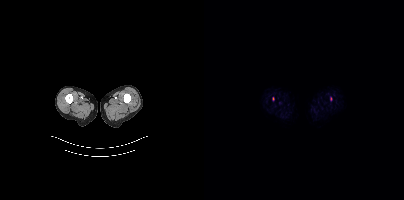
{"modality":"PSMA PET/CT","view":"axial","tracer":"[18F]PSMA-1007","image_size":[404,200],"boxes_on":"pet_panel","coord_format":"x0,y0,x1,y1","partial":true,"lesion_bboxes":[],"small_foci_centers":[[273,98]]}